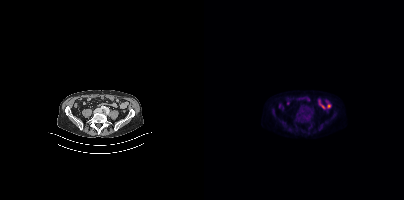
Technique: Paired axial CT (left) and PSMA PET (right), 18F-PSMA tracer. slice 138 of 429. PET matrix 200×200, 4.1 mm in-plane voxel size.
Findings: No tumor lesions annotated on this slice.